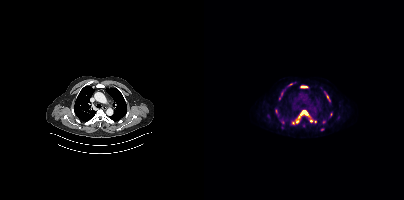
Paired axial CT (left) and PSMA PET (right), 18F tracer. Acquired on Siemens Biograph mCT Flow 20. Coordinates are pixels of the whole 404×200 image, on the PET (right) panel. (showing 8 of 13 foci) PSMA-avid tumor lesion bounding boxes (x0,y0,x1,y1): [292,115,300,124]; [301,110,309,116]; [301,86,307,87]; [326,95,329,100]. Small PSMA-avid foci (2 to 4 PET voxels across) near (center x, center y): (322, 129); (311, 121); (331, 114); (279, 98).